A rectangular region was set to black for de-identification.
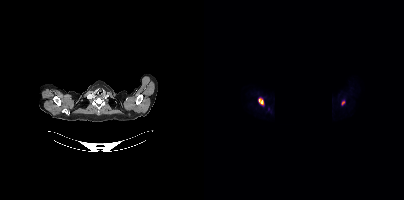
Coordinates are pixels of the whole 404×200 image, on the PET (right) panel. PSMA-avid tumor lesion bounding box (x0, y0)-(x1, y1): (258, 98)-(263, 105). Small PSMA-avid focus (2 to 4 PET voxels across) near (center x, center y): (343, 103).